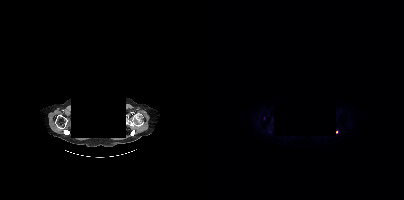
Technique: Two-panel axial: CT | PSMA PET, [18F]PSMA-1007 tracer. slice position z = -910 mm.
Note: The face region was removed for patient privacy by blanking a rectangle over the head.
Findings: Coordinates are pixels of the whole 404×200 image, on the PET (right) panel. Small PSMA-avid focus (2 to 4 PET voxels across) near (center x, center y): (336, 132).